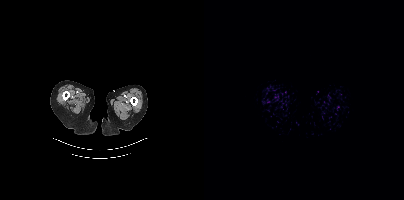
{"modality":"PSMA PET/CT","view":"axial","tracer":"[18F]PSMA-1007","image_size":[404,200],"boxes_on":"pet_panel","coord_format":"x0,y0,x1,y1","psma_avid_lesions":false}